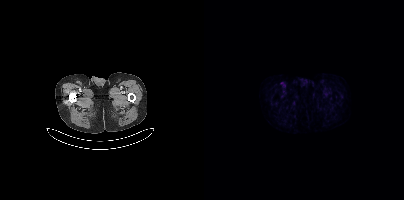
No PSMA-avid tumor lesions on this slice.